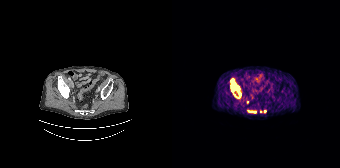
Coordinates are pixels of the whole 340×168 image, on the PET (right) panel. PSMA-avid tumor lesion bounding boxes (partial; 4 more foci not listed):
| # | x0 | y0 | x1 | y1 |
|---|---|---|---|---|
| 1 | 236 | 85 | 239 | 91 |
| 2 | 231 | 79 | 235 | 84 |
Small PSMA-avid foci (2 to 4 PET voxels across) near (center x, center y): (233, 90); (253, 111); (239, 94); (264, 111).
Left: CT. Right: PSMA PET, same axial level, 68Ga tracer. PET matrix 168×168, 4.1 mm in-plane voxel size.